Technique: Two-panel axial: CT | PSMA PET, [18F]PSMA-1007 tracer. acquired on Siemens Biograph mCT Flow 20. slice position z = -978 mm.
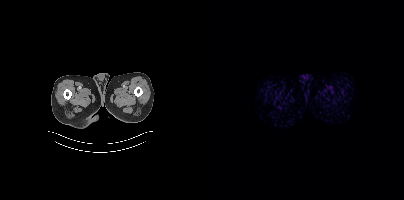
Findings: Negative for PSMA-avid disease on this slice.